Paired axial CT (left) and PSMA PET (right), 18F-PSMA tracer.
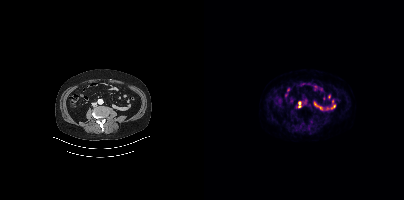
Coordinates are pixels of the whole 404×200 image, on the PET (right) panel. Small PSMA-avid foci (2 to 4 PET voxels across) near (center x, center y): (299, 102) | (299, 106).